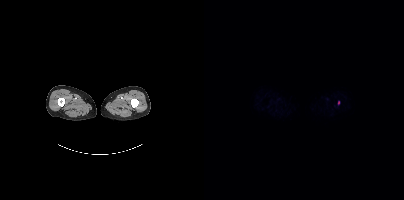
Coordinates are pixels of the whole 404×200 image, on the PET (right) panel. Small PSMA-avid focus (2 to 4 PET voxels across) near (center x, center y): (338, 102).
modality: PSMA PET/CT | tracer: 18F | view: axial